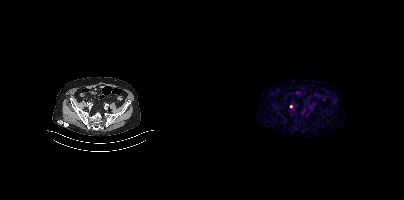
Coordinates are pixels of the whole 404×200 image, on the PET (right) panel. Small PSMA-avid focus (2 to 4 PET voxels across) near (center x, center y): (290, 106).